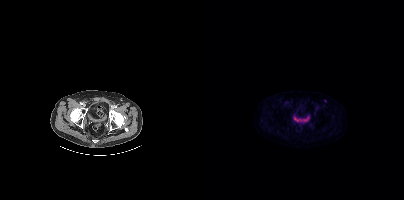
Negative for PSMA-avid disease on this slice.